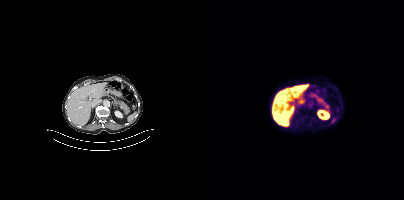
{"modality":"PSMA PET/CT","view":"axial","tracer":"18F","image_size":[404,200],"boxes_on":"pet_panel","coord_format":"x0,y0,x1,y1","psma_avid_lesions":false}